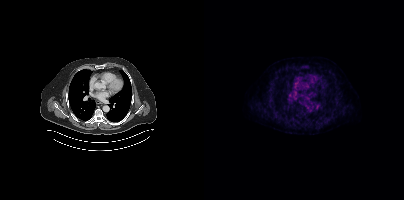
{"modality":"PSMA PET/CT","view":"axial","tracer":"[18F]PSMA-1007","image_size":[404,200],"boxes_on":"pet_panel","coord_format":"x0,y0,x1,y1","psma_avid_lesions":false}